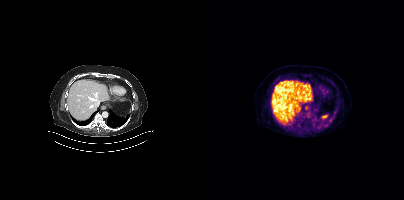
{"image_size":[404,200],"boxes_on":"pet_panel","coord_format":"x0,y0,x1,y1","psma_avid_lesions":false,"modality":"PSMA PET/CT","view":"axial","tracer":"[18F]PSMA-1007"}